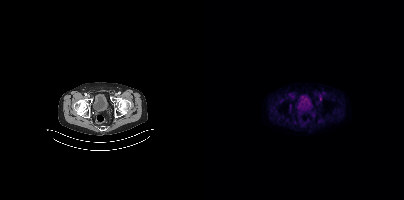
Coordinates are pixels of the whole 404×200 image, on the PET (right) panel. Small PSMA-avid focus (2 to 4 PET voxels across) near (center x, center y): (290, 106).